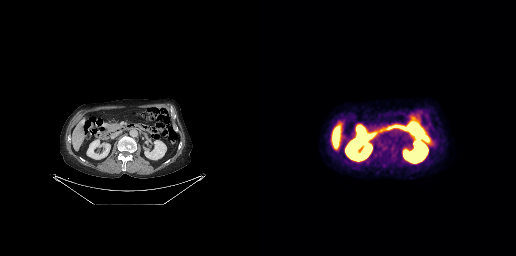
Findings: Negative for PSMA-avid disease on this slice.
- Two-panel axial: CT | PSMA PET, 18F-PSMA tracer
- acquired on GE Discovery 690